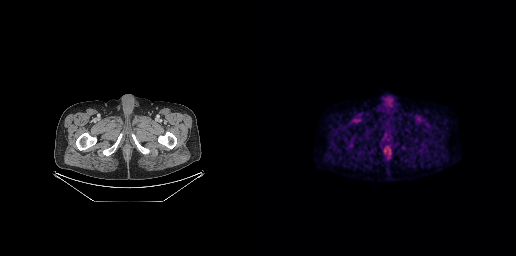
- Paired axial CT (left) and PSMA PET (right), 18F tracer
- acquired on GE Discovery 690
Findings: No tumor lesions annotated on this slice.